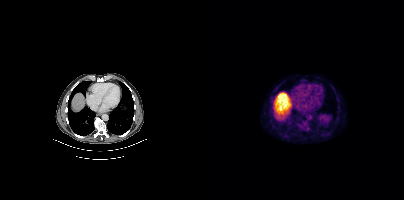
- Left: CT. Right: PSMA PET, same axial level, 18F-PSMA tracer
- acquired on Siemens Biograph mCT Flow 20
- PET matrix 200×200, 4.1 mm in-plane voxel size
Findings: Coordinates are pixels of the whole 404×200 image, on the PET (right) panel. Small PSMA-avid focus (2 to 4 PET voxels across) near (center x, center y): (308, 128).